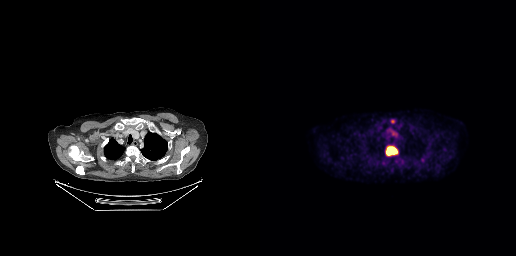
Coordinates are pixels of the whole 516×256 image, on the PET (right) panel. PSMA-avid tumor lesion bounding box (x0, y0)-(x1, y1): (386, 146)-(397, 155). Two-panel axial: CT | PSMA PET, 18F-PSMA tracer. PET matrix 256×256, 2.7 mm in-plane voxel size.